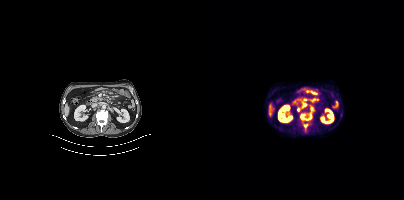
{"modality":"PSMA PET/CT","view":"axial","tracer":"[18F]PSMA-1007","image_size":[404,200],"boxes_on":"pet_panel","coord_format":"x0,y0,x1,y1","lesion_bboxes":[[300,113,312,131]],"small_foci_centers":[[304,104],[298,109]]}